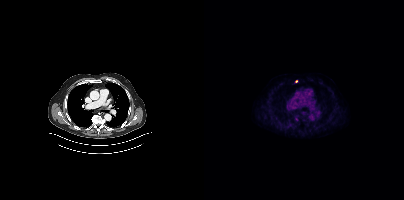
Findings: Coordinates are pixels of the whole 404×200 image, on the PET (right) panel. Small PSMA-avid focus (2 to 4 PET voxels across) near (center x, center y): (296, 81).
Technique: Paired axial CT (left) and PSMA PET (right), 18F tracer. PET matrix 200×200, 4.1 mm in-plane voxel size.